- Paired axial CT (left) and PSMA PET (right), 18F-PSMA tracer
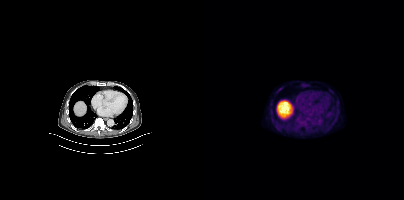
Findings: No tumor lesions annotated on this slice.